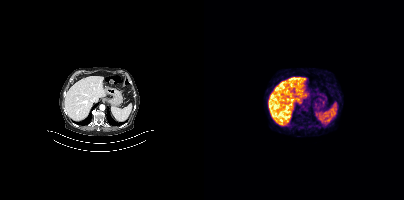
Left: CT. Right: PSMA PET, same axial level, 68Ga-PSMA tracer. This slice has no annotated PSMA-avid lesion.